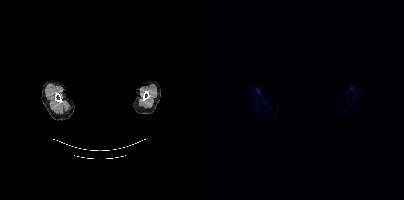
- a rectangle over the head was blacked out to remove identifiable facial features
- Paired axial CT (left) and PSMA PET (right), 18F tracer
- acquired on Siemens Biograph mCT Flow 20
Findings: No PSMA-avid tumor lesions on this slice.